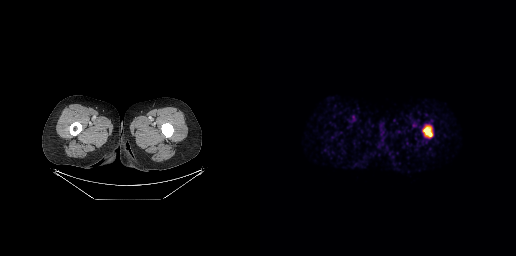
Findings: Coordinates are pixels of the whole 516×256 image, on the PET (right) panel. PSMA-avid tumor lesion bounding box (x0, y0)-(x1, y1): (423, 126)-(432, 137).
- Two-panel axial: CT | PSMA PET, 68Ga tracer
- acquired on GE Discovery 690